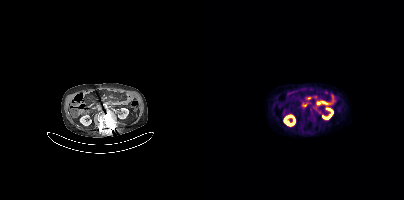
Coordinates are pixels of the whole 404×200 image, on the PET (right) panel. Small PSMA-avid focus (2 to 4 PET voxels across) near (center x, center y): (309, 98).
modality: PSMA PET/CT | tracer: 18F | view: axial | PET matrix: 200×200